Left: CT. Right: PSMA PET, same axial level, 18F tracer. Acquired on Siemens Biograph mCT Flow 20.
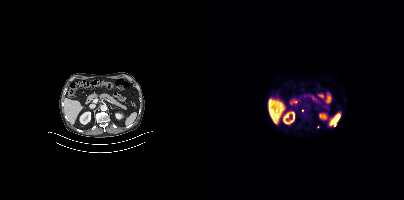
Only PSMA-avid lesion pieces thinner than 2 PET voxels on this slice (not listed).